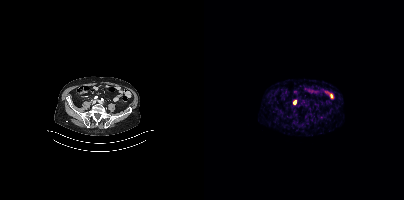
Two-panel axial: CT | PSMA PET, 68Ga tracer. Slice position z = -1394 mm. Coordinates are pixels of the whole 404×200 image, on the PET (right) panel. Small PSMA-avid focus (2 to 4 PET voxels across) near (center x, center y): (294, 102).